Technique: Left: CT. Right: PSMA PET, same axial level, 18F-PSMA tracer. slice position z = -1534 mm. PET matrix 200×200, 4.1 mm in-plane voxel size.
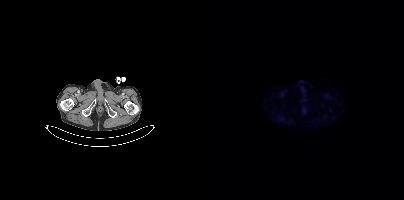
Findings: Negative for PSMA-avid disease on this slice.